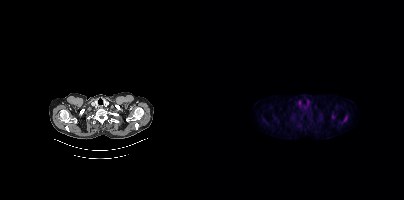
- Two-panel axial: CT | PSMA PET, 18F tracer
- acquired on Siemens Biograph mCT Flow 20
- PET matrix 200×200, 4.1 mm in-plane voxel size
Findings: Coordinates are pixels of the whole 404×200 image, on the PET (right) panel. PSMA-avid tumor lesion bounding boxes (x0,y0,x1,y1): [342,115,347,123] [332,114,335,118].